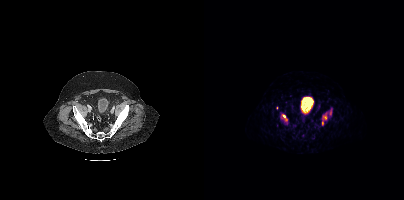
modality: PSMA PET/CT | tracer: 68Ga-PSMA | view: axial | PET matrix: 200×200
Coordinates are pixels of the whole 404×200 image, on the PET (right) panel. (showing 2 of 3 foci) PSMA-avid tumor lesion bounding boxes (x0,y0,x1,y1): [321,108,332,125], [282,114,287,120].